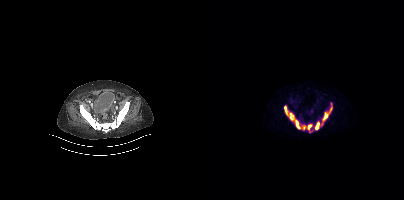
{"image_size":[404,200],"boxes_on":"pet_panel","coord_format":"x0,y0,x1,y1","partial":true,"lesion_bboxes":[],"modality":"PSMA PET/CT","view":"axial","tracer":"[68Ga]Ga-PSMA-11"}